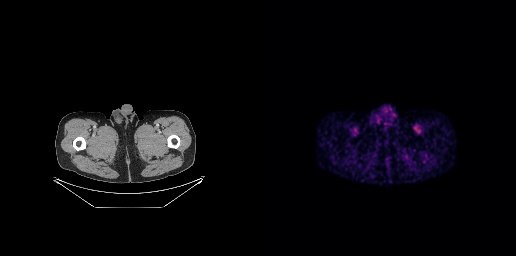
No tumor lesions annotated on this slice.